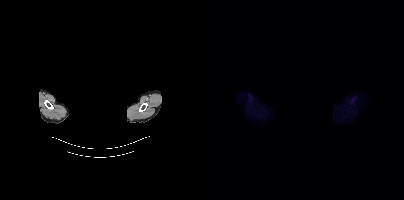
Technique: Two-panel axial: CT | PSMA PET, 18F-PSMA tracer. slice position z = -896 mm.
Note: Privacy masking over the head, with the pixels inside a rectangle set to black.
Findings: No tumor lesions annotated on this slice.